Left: CT. Right: PSMA PET, same axial level, [18F]PSMA-1007 tracer. PET matrix 200×200, 4.1 mm in-plane voxel size. A rectangle over the head was blacked out to remove identifiable facial features.
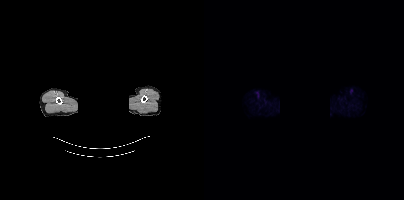
No PSMA-avid tumor lesions on this slice.